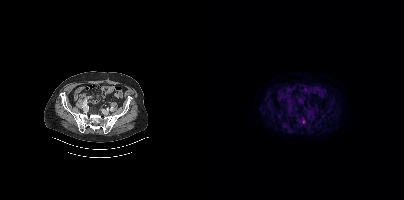
{"modality":"PSMA PET/CT","view":"axial","tracer":"18F-PSMA","image_size":[404,200],"boxes_on":"pet_panel","coord_format":"x0,y0,x1,y1","lesion_bboxes":[[302,119,304,123]]}